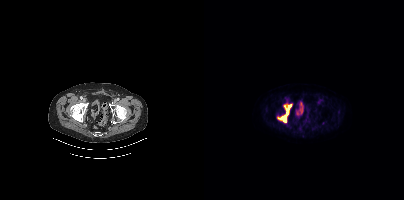
- Left: CT. Right: PSMA PET, same axial level, [18F]PSMA-1007 tracer
- PET matrix 200×200, 4.1 mm in-plane voxel size
Findings: Coordinates are pixels of the whole 404×200 image, on the PET (right) panel. (showing 1 of 2 foci) PSMA-avid tumor lesion bounding box (x0,y0,x1,y1): [280,104,291,122].